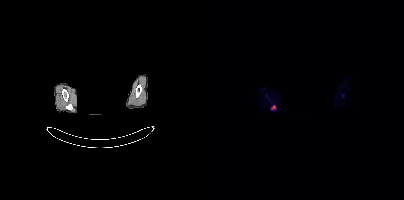
Findings: Coordinates are pixels of the whole 404×200 image, on the PET (right) panel. PSMA-avid tumor lesion bounding box (x1, y1, x2, y2): x1=271 y1=106 x2=275 y2=109.
- Paired axial CT (left) and PSMA PET (right), [18F]PSMA-1007 tracer
- slice 314 of 354
- PET matrix 200×200, 4.1 mm in-plane voxel size
- an anonymization step blacked out a rectangle over the head in this scan